deidentification: head region blacked out before release | modality: PSMA PET/CT | tracer: 18F | view: axial
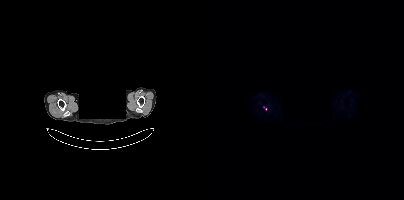
Coordinates are pixels of the whole 404×200 image, on the PET (right) panel. Small PSMA-avid focus (2 to 4 PET voxels across) near (center x, center y): (264, 107).